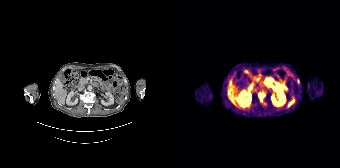
Technique: Left: CT. Right: PSMA PET, same axial level, [68Ga]Ga-PSMA-11 tracer. acquired on Siemens Biograph 64-4R TruePoint. slice 79 of 165.
Findings: Coordinates are pixels of the whole 340×168 image, on the PET (right) panel. PSMA-avid tumor lesion bounding boxes (x1, y1, x2, y2): x1=259 y1=93 x2=262 y2=100 | x1=297 y1=79 x2=299 y2=83.